Left: CT. Right: PSMA PET, same axial level, 18F-PSMA tracer. Slice position z = -747 mm.
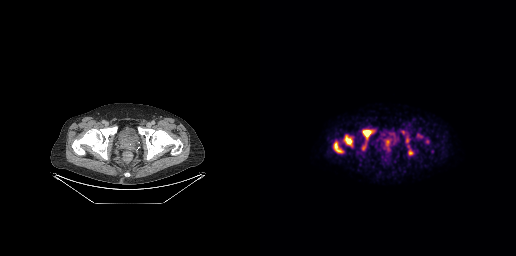
Coordinates are pixels of the whole 516×256 image, on the PET (right) panel. PSMA-avid tumor lesion bounding boxes (x1, y1, x2, y2): x1=362 y1=129 x2=374 y2=139; x1=344 y1=135 x2=352 y2=145; x1=334 y1=142 x2=343 y2=152; x1=408 y1=149 x2=413 y2=155; x1=406 y1=136 x2=409 y2=142. Small PSMA-avid foci (2 to 4 PET voxels across) near (center x, center y): (403, 132); (419, 135); (363, 147); (408, 146); (427, 141).